Technique: Two-panel axial: CT | PSMA PET, 18F tracer. slice position z = -1382 mm.
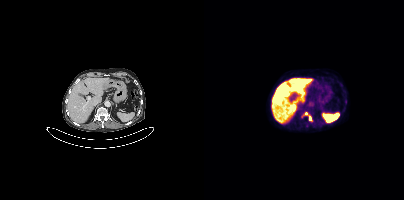
Findings: Coordinates are pixels of the whole 404×200 image, on the PET (right) panel. PSMA-avid tumor lesion bounding box (x1, y1, x2, y2): x1=303 y1=112 x2=312 y2=121.